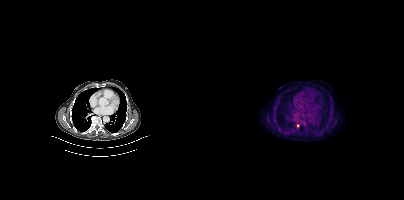
Coordinates are pixels of the whole 404×200 image, on the PET (right) panel. Small PSMA-avid focus (2 to 4 PET voxels across) near (center x, center y): (298, 125).